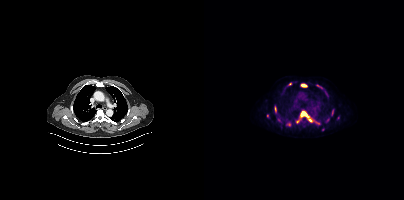
{"modality":"PSMA PET/CT","view":"axial","tracer":"[18F]PSMA-1007","image_size":[404,200],"boxes_on":"pet_panel","coord_format":"x0,y0,x1,y1","partial":true,"lesion_bboxes":[[301,111,312,121],[301,84,306,86],[332,109,333,114],[275,107,276,111]],"small_foci_centers":[[297,121],[317,123],[290,83],[318,85],[286,124]]}